Paired axial CT (left) and PSMA PET (right), [68Ga]Ga-PSMA-11 tracer. Slice 111 of 195. PET matrix 168×168, 4.1 mm in-plane voxel size.
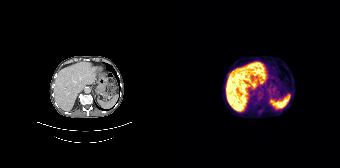
No PSMA-avid tumor lesions on this slice.